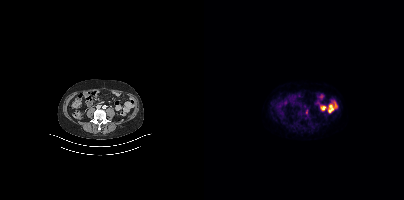
Coordinates are pixels of the whole 404×200 image, on the PET (right) panel. Small PSMA-avid focus (2 to 4 PET voxels across) near (center x, center y): (306, 111).